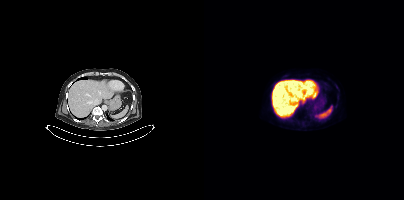
{"modality":"PSMA PET/CT","view":"axial","tracer":"18F-PSMA","image_size":[404,200],"boxes_on":"pet_panel","coord_format":"x0,y0,x1,y1","psma_avid_lesions":false}